- Paired axial CT (left) and PSMA PET (right), 18F-PSMA tracer
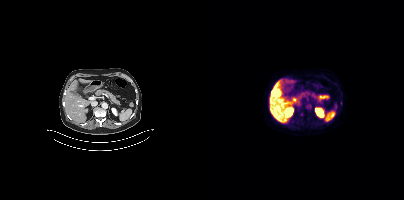
Findings: Only PSMA-avid lesion pieces thinner than 2 PET voxels on this slice (not listed).